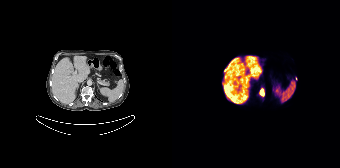
Technique: Two-panel axial: CT | PSMA PET, [18F]PSMA-1007 tracer. slice 82 of 165. PET matrix 168×168, 4.1 mm in-plane voxel size.
Findings: Coordinates are pixels of the whole 340×168 image, on the PET (right) panel. PSMA-avid tumor lesion bounding box (x1, y1, x2, y2): x1=259 y1=87 x2=264 y2=97. Small PSMA-avid focus (2 to 4 PET voxels across) near (center x, center y): (296, 78).